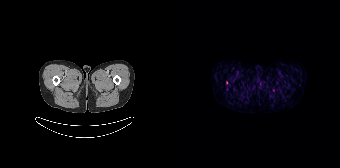
- Two-panel axial: CT | PSMA PET, [68Ga]Ga-PSMA-11 tracer
Findings: Coordinates are pixels of the whole 340×168 image, on the PET (right) panel. Small PSMA-avid focus (2 to 4 PET voxels across) near (center x, center y): (226, 82).